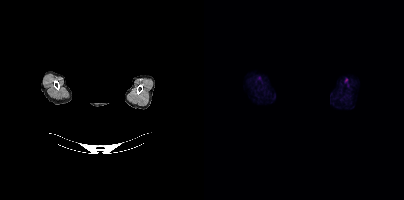
modality: PSMA PET/CT | tracer: 18F | view: axial | PET matrix: 200×200 | redaction: head region blanked (face removed)
No tumor lesions annotated on this slice.